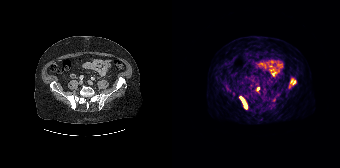
Findings: Coordinates are pixels of the whole 340×168 image, on the PET (right) panel. PSMA-avid tumor lesion bounding boxes (x1, y1, x2, y2): x1=240 y1=96 x2=247 y2=108 | x1=291 y1=80 x2=295 y2=84. Small PSMA-avid focus (2 to 4 PET voxels across) near (center x, center y): (258, 88).
Technique: Left: CT. Right: PSMA PET, same axial level, 68Ga tracer. acquired on Siemens Biograph 64-4R TruePoint. slice 82 of 195. PET matrix 168×168, 4.1 mm in-plane voxel size.